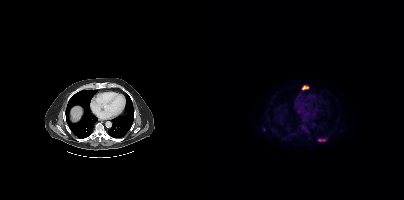
modality: PSMA PET/CT | tracer: [18F]PSMA-1007 | view: axial
Coordinates are pixels of the whole 404×200 image, on the PET (right) panel. PSMA-avid tumor lesion bounding boxes (x0, y0)-(x1, y1): (302, 85)-(308, 89) / (318, 139)-(325, 141). Small PSMA-avid focus (2 to 4 PET voxels across) near (center x, center y): (263, 129).